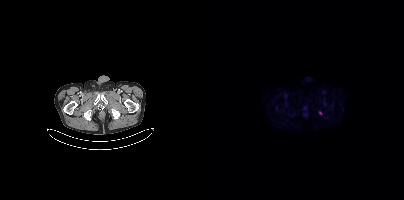
{"modality":"PSMA PET/CT","view":"axial","tracer":"[18F]PSMA-1007","image_size":[404,200],"boxes_on":"pet_panel","coord_format":"x0,y0,x1,y1","partial":true,"lesion_bboxes":[]}